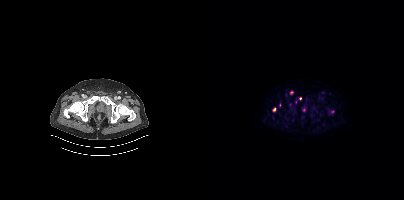
Findings: Coordinates are pixels of the whole 404×200 image, on the PET (right) panel. (showing 4 of 6 foci) Small PSMA-avid foci (2 to 4 PET voxels across) near (center x, center y): (291, 92), (300, 98), (274, 109), (332, 111).
Technique: Paired axial CT (left) and PSMA PET (right), [18F]PSMA-1007 tracer. slice position z = -1603 mm. PET matrix 200×200, 4.1 mm in-plane voxel size.